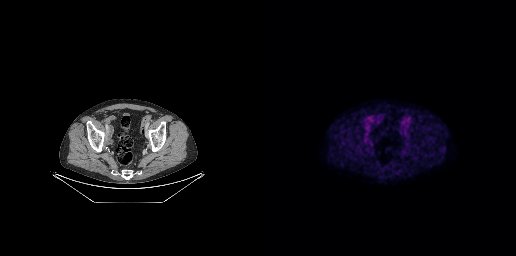
This slice has no annotated PSMA-avid lesion.
modality: PSMA PET/CT | tracer: 18F-PSMA | view: axial | PET matrix: 256×256